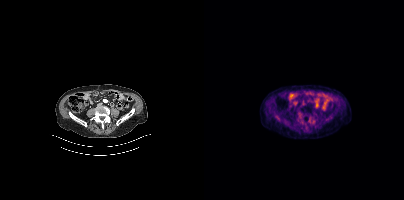
No tumor lesions annotated on this slice.